- Two-panel axial: CT | PSMA PET, 18F-PSMA tracer
- PET matrix 200×200, 4.1 mm in-plane voxel size
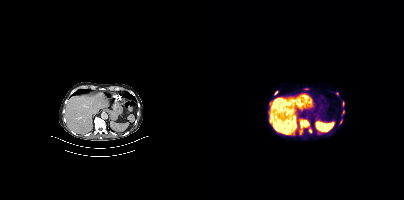
Findings: Coordinates are pixels of the whole 404×200 image, on the PET (right) panel. (showing 6 of 8 foci) PSMA-avid tumor lesion bounding boxes (x0, y0)-(x1, y1): (299, 119)-(312, 134); (342, 101)-(344, 106); (342, 110)-(344, 115). Small PSMA-avid foci (2 to 4 PET voxels across) near (center x, center y): (337, 93); (276, 92); (340, 122).